An anonymization step blacked out a rectangle over the head in this scan. Left: CT. Right: PSMA PET, same axial level, 18F-PSMA tracer. Acquired on Siemens Biograph mCT Flow 20. PET matrix 200×200, 4.1 mm in-plane voxel size.
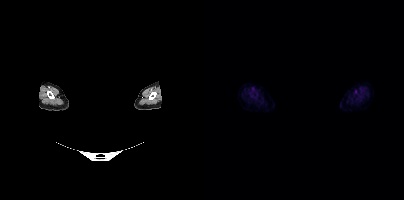
No tumor lesions annotated on this slice.